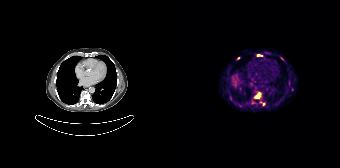
Coordinates are pixels of the whole 340×168 image, on the PET (right) panel. (showing 4 of 8 foci) PSMA-avid tumor lesion bounding boxes (x0,y0,x1,y1): [254,92,261,98] [257,54,262,56]. Small PSMA-avid foci (2 to 4 PET voxels across) near (center x, center y): (263, 104) (238, 58).